Technique: Paired axial CT (left) and PSMA PET (right), 18F-PSMA tracer. slice position z = 366 mm.
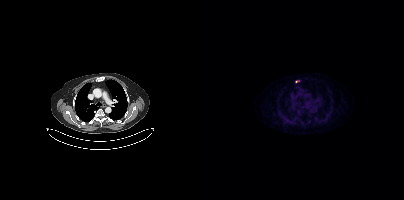
Findings: Coordinates are pixels of the whole 404×200 image, on the PET (right) panel. PSMA-avid tumor lesion bounding box (x0, y0)-(x1, y1): (295, 80)-(299, 82).